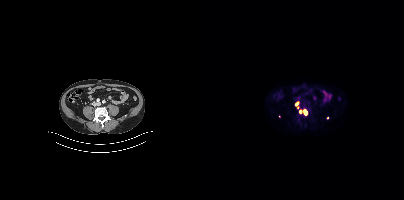
Coordinates are pixels of the whole 404×200 image, on the PET (right) panel. PSMA-avid tumor lesion bounding boxes:
| # | x0 | y0 | x1 | y1 |
|---|---|---|---|---|
| 1 | 303 | 109 | 307 | 114 |
Small PSMA-avid foci (2 to 4 PET voxels across) near (center x, center y): (300, 111); (296, 104); (297, 107); (327, 117).
Paired axial CT (left) and PSMA PET (right), 18F-PSMA tracer. Slice position z = -1262 mm.